modality: PSMA PET/CT | tracer: 18F-PSMA | view: axial | PET matrix: 200×200
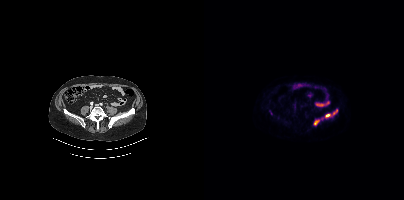
Coordinates are pixels of the whole 404×200 image, on the PET (right) panel. PSMA-avid tumor lesion bounding boxes (x0, y0)-(x1, y1): (321, 114)-(330, 119); (314, 119)-(319, 124); (333, 109)-(337, 114).